- Two-panel axial: CT | PSMA PET, 18F-PSMA tracer
- acquired on Siemens Biograph mCT Flow 20
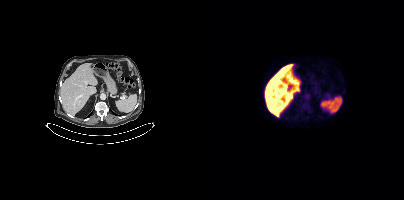
Findings: No PSMA-avid tumor lesions on this slice.